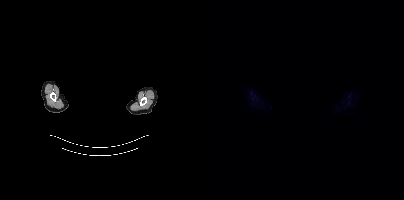
{"image_size":[404,200],"boxes_on":"pet_panel","coord_format":"x0,y0,x1,y1","psma_avid_lesions":false,"modality":"PSMA PET/CT","view":"axial","tracer":"[18F]PSMA-1007","redaction":"face masked with black rectangle"}